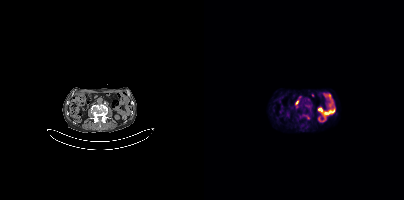
Technique: Left: CT. Right: PSMA PET, same axial level, 18F-PSMA tracer. acquired on Siemens Biograph mCT Flow 20. PET matrix 200×200, 4.1 mm in-plane voxel size.
Findings: Coordinates are pixels of the whole 404×200 image, on the PET (right) panel. Small PSMA-avid foci (2 to 4 PET voxels across) near (center x, center y): (296, 107), (308, 117).